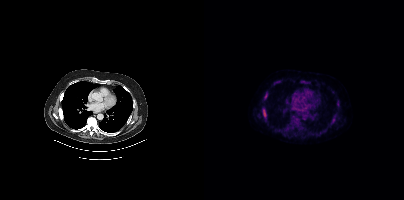
Coordinates are pixels of the whole 404×200 image, on the PET (right) panel. PSMA-avid tumor lesion bounding box (x1, y1, x2, y2): x1=264 y1=110 x2=265 y2=115. Small PSMA-avid focus (2 to 4 PET voxels across) near (center x, center y): (266, 94). Left: CT. Right: PSMA PET, same axial level, 18F tracer. Slice 304 of 462. PET matrix 200×200, 4.1 mm in-plane voxel size.